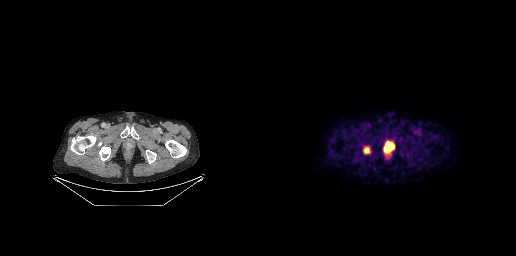
Two-panel axial: CT | PSMA PET, 18F-PSMA tracer. PET matrix 256×256, 2.7 mm in-plane voxel size.
Coordinates are pixels of the whole 516×256 image, on the PET (right) panel. PSMA-avid tumor lesion bounding boxes:
| # | x0 | y0 | x1 | y1 |
|---|---|---|---|---|
| 1 | 363 | 146 | 370 | 153 |
| 2 | 386 | 142 | 393 | 150 |